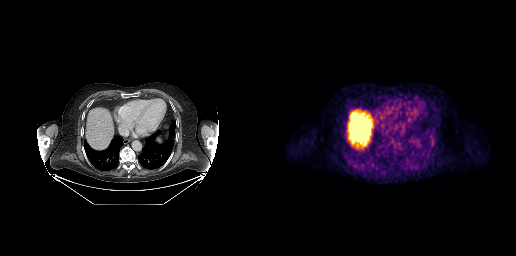
No PSMA-avid tumor lesions on this slice.